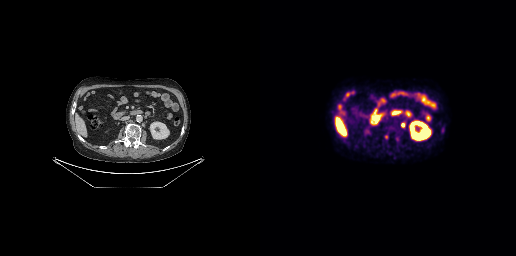
modality: PSMA PET/CT | tracer: 18F | view: axial
Coordinates are pixels of the whole 516×256 image, on the PET (right) panel. PSMA-avid tumor lesion bounding boxes (x0,y0,x1,y1): [401,123,405,127]; [385,135,388,139]. Small PSMA-avid focus (2 to 4 PET voxels across) near (center x, center y): (397, 139).